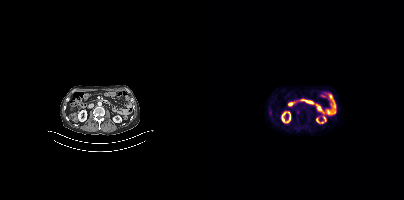
{"image_size":[404,200],"boxes_on":"pet_panel","coord_format":"x0,y0,x1,y1","lesion_bboxes":[],"small_foci_centers":[[298,111]],"modality":"PSMA PET/CT","view":"axial","tracer":"[18F]PSMA-1007"}